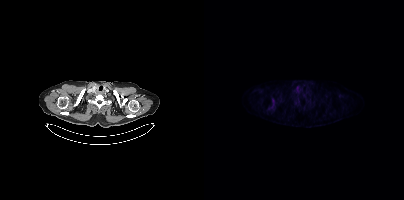
Left: CT. Right: PSMA PET, same axial level, [18F]PSMA-1007 tracer. This slice has no annotated PSMA-avid lesion.